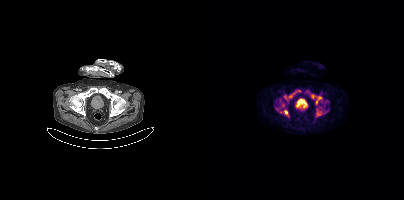
Coordinates are pixels of the whole 404×200 image, on the PET (right) panel. (showing 6 of 8 foci) PSMA-avid tumor lesion bounding boxes (x1, y1, x2, y2): x1=283 y1=93 x2=294 y2=102 | x1=316 y1=96 x2=321 y2=104 | x1=284 y1=110 x2=287 y2=115. Small PSMA-avid foci (2 to 4 PET voxels across) near (center x, center y): (318, 113) | (298, 91) | (283, 105).